Privacy masking over the head, with the pixels inside a rectangle set to black. Paired axial CT (left) and PSMA PET (right), 18F tracer. Acquired on Siemens Biograph 64-4R TruePoint. Slice 145 of 165. PET matrix 168×168, 4.1 mm in-plane voxel size.
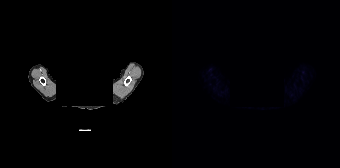
Negative for PSMA-avid disease on this slice.